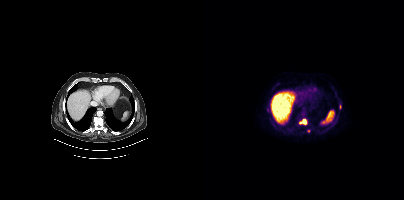
- Two-panel axial: CT | PSMA PET, 18F tracer
Findings: Coordinates are pixels of the whole 404×200 image, on the PET (right) panel. PSMA-avid tumor lesion bounding box (x0,y0,x1,y1): [299,119,306,124]. Small PSMA-avid foci (2 to 4 PET voxels across) near (center x, center y): (308, 131), (340, 107), (267, 109), (303, 132).